- Paired axial CT (left) and PSMA PET (right), [18F]PSMA-1007 tracer
- PET matrix 200×200, 4.1 mm in-plane voxel size
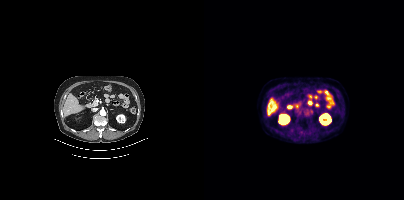
Findings: No tumor lesions annotated on this slice.